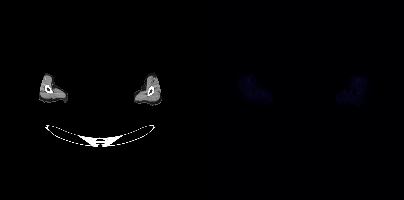
{"modality":"PSMA PET/CT","view":"axial","tracer":"18F","image_size":[404,200],"boxes_on":"pet_panel","coord_format":"x0,y0,x1,y1","psma_avid_lesions":false,"deidentification":"head region blacked out before release"}